Technique: Two-panel axial: CT | PSMA PET, [18F]PSMA-1007 tracer. acquired on GE Discovery 690. PET matrix 256×256, 2.7 mm in-plane voxel size.
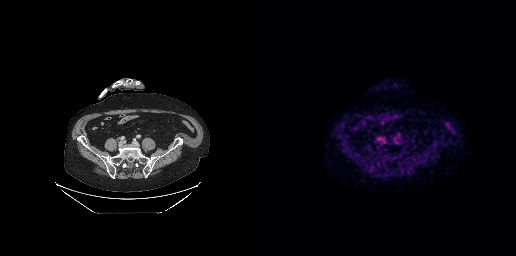
Findings: No tumor lesions annotated on this slice.